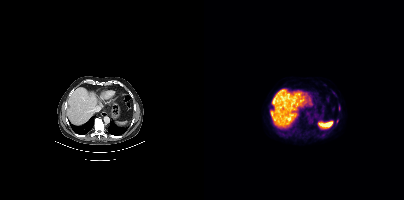
Coordinates are pixels of the whole 404×200 image, on the PET (right) panel. (showing 1 of 2 foci) Small PSMA-avid focus (2 to 4 PET voxels across) near (center x, center y): (337, 121).